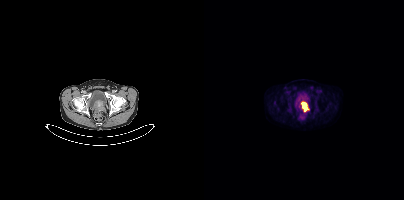
{"image_size":[404,200],"boxes_on":"pet_panel","coord_format":"x0,y0,x1,y1","lesion_bboxes":[[301,101,309,112]],"modality":"PSMA PET/CT","view":"axial","tracer":"18F-PSMA"}